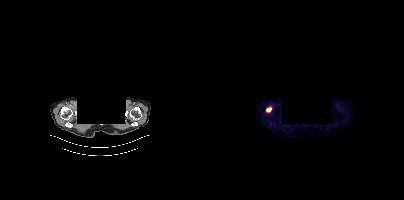
Two-panel axial: CT | PSMA PET, 18F-PSMA tracer. Slice 349 of 405. De-identified by setting a box covering the face to black before release.
Coordinates are pixels of the whole 404×200 image, on the PET (right) panel. PSMA-avid tumor lesion bounding boxes:
| # | x0 | y0 | x1 | y1 |
|---|---|---|---|---|
| 1 | 266 | 107 | 271 | 111 |